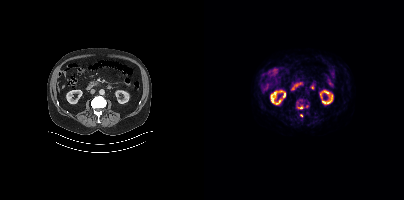
Two-panel axial: CT | PSMA PET, 18F tracer. PET matrix 200×200, 4.1 mm in-plane voxel size.
Coordinates are pixels of the whole 404×200 image, on the PET (right) panel. PSMA-avid tumor lesion bounding boxes:
| # | x0 | y0 | x1 | y1 |
|---|---|---|---|---|
| 1 | 297 | 105 | 303 | 109 |
Small PSMA-avid foci (2 to 4 PET voxels across) near (center x, center y): (301, 115); (306, 106).